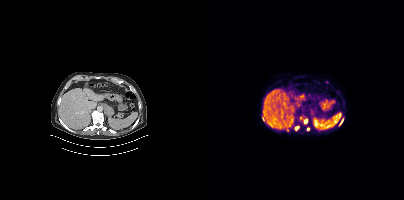
- Two-panel axial: CT | PSMA PET, 18F-PSMA tracer
- PET matrix 200×200, 4.1 mm in-plane voxel size
Findings: Coordinates are pixels of the whole 404×200 image, on the PET (right) panel. PSMA-avid tumor lesion bounding boxes (x0, y0)-(x1, y1): (304, 119)-(307, 123) / (295, 126)-(299, 130) / (340, 120)-(342, 124). Small PSMA-avid focus (2 to 4 PET voxels across) near (center x, center y): (308, 129).